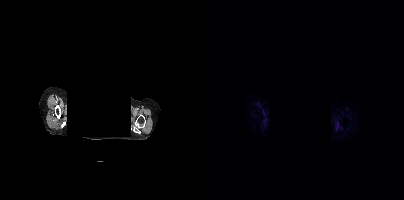
{"modality":"PSMA PET/CT","view":"axial","tracer":"68Ga","image_size":[404,200],"boxes_on":"pet_panel","coord_format":"x0,y0,x1,y1","redaction":"head region blacked out before release","psma_avid_lesions":false}